modality: PSMA PET/CT | tracer: 18F-PSMA | view: axial | PET matrix: 200×200
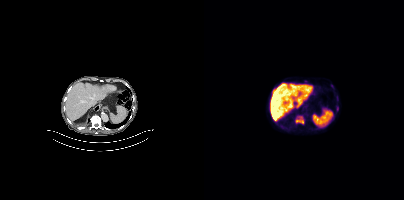
Coordinates are pixels of the whole 404×200 image, on the PET (right) panel. PSMA-avid tumor lesion bounding box (x1, y1, x2, y2): x1=295 y1=116 x2=303 y2=123. Small PSMA-avid foci (2 to 4 PET voxels across) near (center x, center y): (337, 108) / (305, 81).